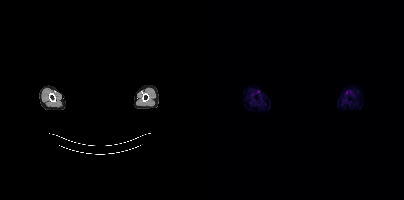
- Two-panel axial: CT | PSMA PET, [18F]PSMA-1007 tracer
- slice 395 of 409
- face de-identified by blanking a block of the head
Findings: No PSMA-avid tumor lesions on this slice.